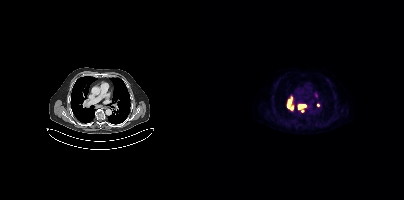
{"modality":"PSMA PET/CT","view":"axial","tracer":"18F","image_size":[404,200],"boxes_on":"pet_panel","coord_format":"x0,y0,x1,y1","lesion_bboxes":[[298,104,304,108]],"small_foci_centers":[[302,110]]}